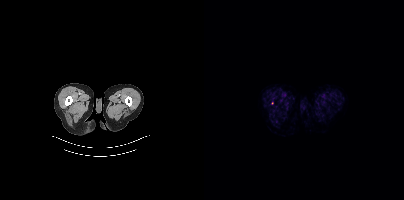
Coordinates are pixels of the whole 404×200 image, on the PET (right) panel. Small PSMA-avid focus (2 to 4 PET voxels across) near (center x, center y): (272, 103).